Two-panel axial: CT | PSMA PET, 18F tracer. Acquired on Siemens Biograph mCT Flow 20. Slice 226 of 411. PET matrix 200×200, 4.1 mm in-plane voxel size.
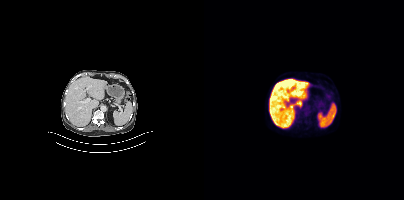
No PSMA-avid tumor lesions on this slice.